Technique: Paired axial CT (left) and PSMA PET (right), 68Ga-PSMA tracer. PET matrix 200×200, 4.1 mm in-plane voxel size.
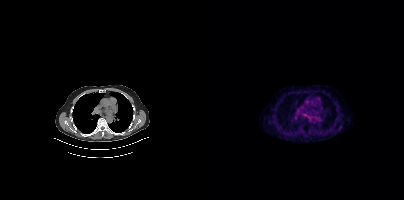
Findings: Negative for PSMA-avid disease on this slice.